Two-panel axial: CT | PSMA PET, [18F]PSMA-1007 tracer. Slice 226 of 389. PET matrix 200×200, 4.1 mm in-plane voxel size.
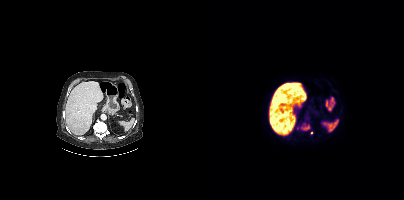
Coordinates are pixels of the whole 404×200 image, on the PET (right) panel. PSMA-avid tumor lesion bounding boxes:
| # | x0 | y0 | x1 | y1 |
|---|---|---|---|---|
| 1 | 301 | 124 | 309 | 130 |
Small PSMA-avid focus (2 to 4 PET voxels across) near (center x, center y): (311, 132).